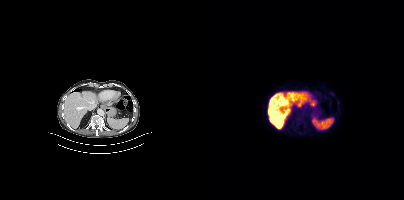
This slice has no annotated PSMA-avid lesion.